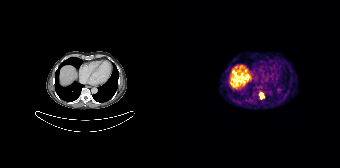
{"image_size":[340,168],"boxes_on":"pet_panel","coord_format":"x0,y0,x1,y1","lesion_bboxes":[[260,93,263,98]],"modality":"PSMA PET/CT","view":"axial","tracer":"68Ga-PSMA"}